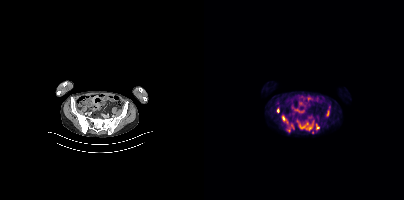
Coordinates are pixels of the whole 404×200 image, on the PET (right) panel. PSMA-avid tumor lesion bounding boxes (partial; 1 more focus not listed):
| # | x0 | y0 | x1 | y1 |
|---|---|---|---|---|
| 1 | 297 | 120 | 313 | 130 |
| 2 | 287 | 124 | 294 | 132 |
| 3 | 316 | 124 | 318 | 129 |
| 4 | 327 | 111 | 329 | 115 |
| 5 | 277 | 108 | 278 | 112 |
Small PSMA-avid foci (2 to 4 PET voxels across) near (center x, center y): (283, 118); (312, 132).
Two-panel axial: CT | PSMA PET, 18F tracer. Slice position z = -855 mm. PET matrix 200×200, 4.1 mm in-plane voxel size.